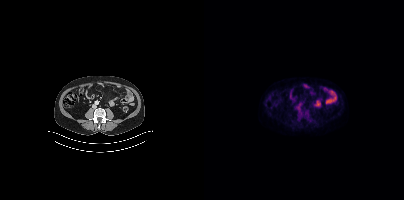
modality: PSMA PET/CT | tracer: 18F | view: axial | PET matrix: 200×200
Negative for PSMA-avid disease on this slice.